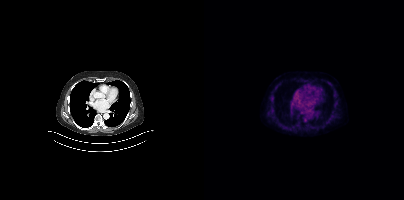
Technique: Left: CT. Right: PSMA PET, same axial level, 18F tracer. acquired on Siemens Biograph mCT Flow 20. slice position z = -622 mm.
Findings: Only PSMA-avid lesion pieces thinner than 2 PET voxels on this slice (not listed).